Technique: Left: CT. Right: PSMA PET, same axial level, 18F-PSMA tracer. acquired on Siemens Biograph mCT Flow 20. PET matrix 200×200, 4.1 mm in-plane voxel size.
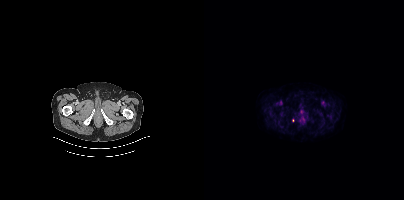
Findings: Coordinates are pixels of the whole 404×200 image, on the PET (right) panel. Small PSMA-avid focus (2 to 4 PET voxels across) near (center x, center y): (293, 120).